de-identification: head region blanked (face removed) | modality: PSMA PET/CT | tracer: [18F]PSMA-1007 | view: axial
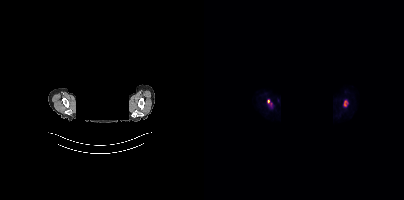
Coordinates are pixels of the whole 404×200 image, on the PET (right) panel. (showing 2 of 3 foci) PSMA-avid tumor lesion bounding boxes (x0, y0)-(x1, y1): (344, 100)-(347, 106); (267, 99)-(269, 103).